modality: PSMA PET/CT | tracer: 18F | view: axial
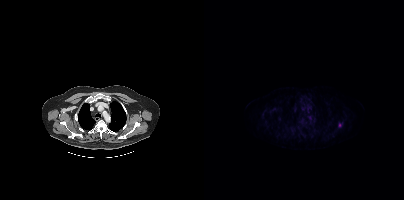
Only PSMA-avid lesion pieces thinner than 2 PET voxels on this slice (not listed).